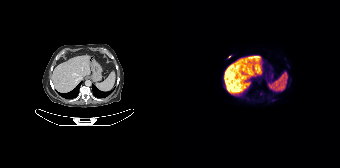
{"modality":"PSMA PET/CT","view":"axial","tracer":"[18F]PSMA-1007","image_size":[340,168],"boxes_on":"pet_panel","coord_format":"x0,y0,x1,y1","partial":true,"lesion_bboxes":[],"small_foci_centers":[[229,56]]}